Left: CT. Right: PSMA PET, same axial level, 18F tracer. Acquired on Siemens Biograph mCT Flow 20. Slice 394 of 401. The head region is masked for de-identification.
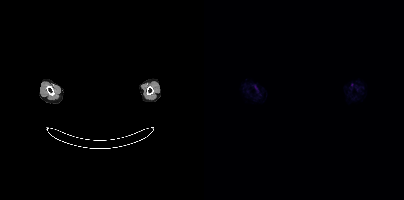
No PSMA-avid tumor lesions on this slice.